Technique: Paired axial CT (left) and PSMA PET (right), 18F tracer. PET matrix 200×200, 4.1 mm in-plane voxel size.
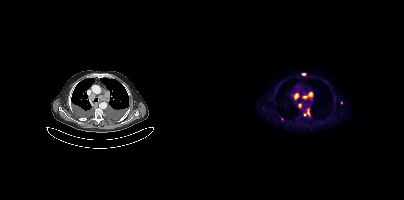
Findings: Coordinates are pixels of the whole 404×200 image, on the PET (right) panel. (showing 6 of 7 foci) PSMA-avid tumor lesion bounding boxes (x0,y0,x1,y1): [302,92,312,98]; [294,93,298,99]; [304,109,309,115]; [298,103,301,107]. Small PSMA-avid foci (2 to 4 PET voxels across) near (center x, center y): (303, 74); (341, 102).